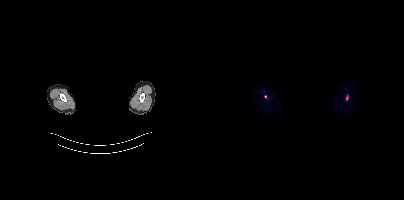
Findings: Coordinates are pixels of the whole 404×200 image, on the PET (right) panel. PSMA-avid tumor lesion bounding box (x0, y0)-(x1, y1): (346, 95)-(348, 99). Small PSMA-avid focus (2 to 4 PET voxels across) near (center x, center y): (265, 96).
- face de-identified by blanking a block of the head
- Left: CT. Right: PSMA PET, same axial level, 18F-PSMA tracer
- slice position z = -894 mm